Paired axial CT (left) and PSMA PET (right), [18F]PSMA-1007 tracer. Slice position z = -1380 mm. PET matrix 200×200, 4.1 mm in-plane voxel size.
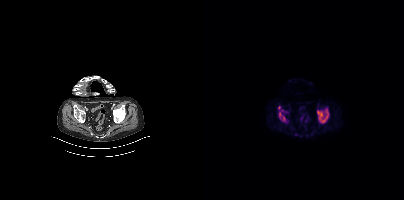
Coordinates are pixels of the whole 404×200 image, on the PET (right) panel. PSMA-avid tumor lesion bounding boxes (x0, y0)-(x1, y1): (317, 108)-(329, 123) | (278, 107)-(287, 122).